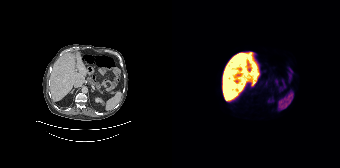
No PSMA-avid tumor lesions on this slice.
modality: PSMA PET/CT | tracer: 18F | view: axial